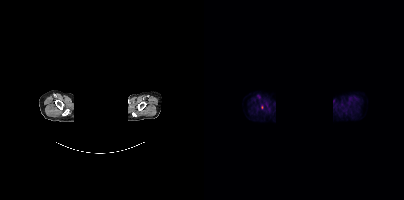
Left: CT. Right: PSMA PET, same axial level, 18F-PSMA tracer. Acquired on Siemens Biograph mCT Flow 20. Head region blanked for anonymization (face removed). Only PSMA-avid lesion pieces thinner than 2 PET voxels on this slice (not listed).